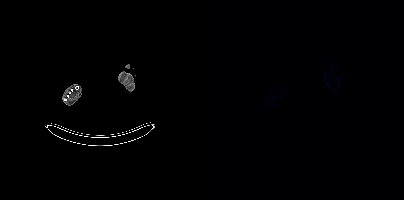
This slice has no annotated PSMA-avid lesion.